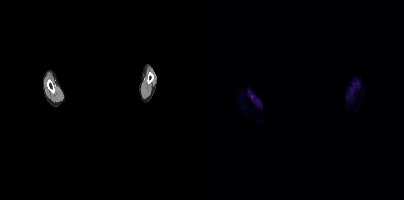
- Paired axial CT (left) and PSMA PET (right), 18F tracer
- acquired on Siemens Biograph mCT Flow 20
- PET matrix 200×200, 4.1 mm in-plane voxel size
- de-identified by setting a box covering the face to black before release
Findings: Negative for PSMA-avid disease on this slice.